- Two-panel axial: CT | PSMA PET, 18F-PSMA tracer
- acquired on Siemens Biograph mCT Flow 20
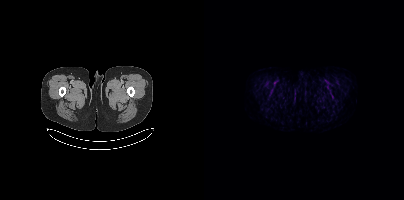
Findings: Coordinates are pixels of the whole 404×200 image, on the PET (right) panel. PSMA-avid tumor lesion bounding box (x1, y1, x2, y2): x1=329 y1=90 x2=333 y2=97. Small PSMA-avid focus (2 to 4 PET voxels across) near (center x, center y): (271, 90).